Technique: Paired axial CT (left) and PSMA PET (right), 18F-PSMA tracer. acquired on Siemens Biograph mCT Flow 20. PET matrix 200×200, 4.1 mm in-plane voxel size.
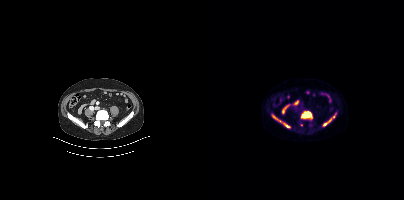
Findings: Coordinates are pixels of the whole 404×200 image, on the PET (right) panel. (showing 3 of 4 foci) PSMA-avid tumor lesion bounding boxes (x0,y0,x1,y1): [301,111,312,118]; [272,115,290,128]; [323,113,336,125].